Two-panel axial: CT | PSMA PET, 18F tracer.
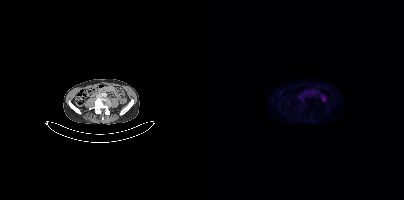
No tumor lesions annotated on this slice.